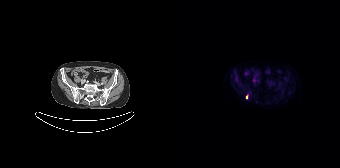
Coordinates are pixels of the whole 340×168 image, on the PET (right) panel. Small PSMA-avid focus (2 to 4 PET voxels across) near (center x, center y): (246, 96).